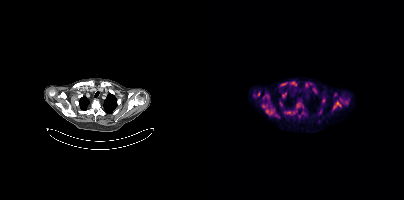
Paired axial CT (left) and PSMA PET (right), 18F-PSMA tracer. Acquired on Siemens Biograph mCT Flow 20. PET matrix 200×200, 4.1 mm in-plane voxel size.
Coordinates are pixels of the whole 404×200 image, on the PET (right) panel. PSMA-avid tumor lesion bounding boxes (partial; 2 more foci not listed):
| # | x0 | y0 | x1 | y1 |
|---|---|---|---|---|
| 1 | 262 | 104 | 272 | 115 |
| 2 | 333 | 101 | 341 | 109 |
| 3 | 281 | 82 | 287 | 86 |
| 4 | 285 | 111 | 290 | 114 |
| 5 | 289 | 81 | 293 | 84 |
Small PSMA-avid foci (2 to 4 PET voxels across) near (center x, center y): (284, 94); (310, 83); (297, 106); (293, 112).